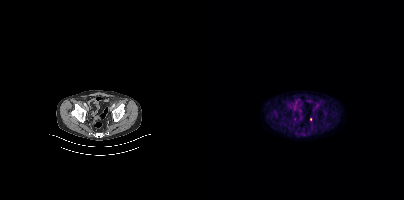
{"modality":"PSMA PET/CT","view":"axial","tracer":"18F","image_size":[404,200],"boxes_on":"pet_panel","coord_format":"x0,y0,x1,y1","psma_avid_lesions":false}